Left: CT. Right: PSMA PET, same axial level, [68Ga]Ga-PSMA-11 tracer.
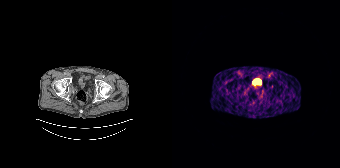
This slice has no annotated PSMA-avid lesion.